modality: PSMA PET/CT | tracer: 18F-PSMA | view: axial | PET matrix: 200×200
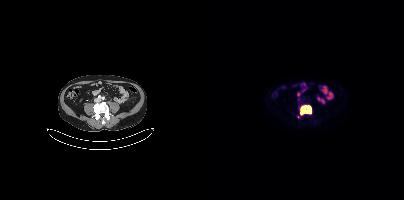
Coordinates are pixels of the whole 404×200 image, on the PET (right) panel. PSMA-avid tumor lesion bounding box (x0, y0)-(x1, y1): (297, 105)-(311, 118). Small PSMA-avid focus (2 to 4 PET voxels across) near (center x, center y): (298, 99).